Two-panel axial: CT | PSMA PET, 18F-PSMA tracer. Acquired on Siemens Biograph 64-4R TruePoint. Slice position z = -1164 mm. PET matrix 168×168, 4.1 mm in-plane voxel size.
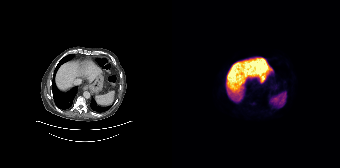
No PSMA-avid tumor lesions on this slice.